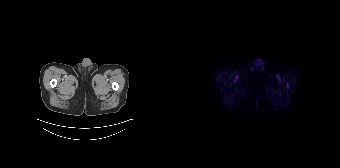
No tumor lesions annotated on this slice.